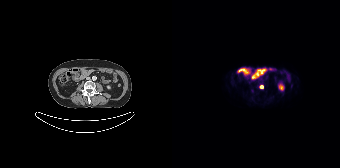
Coordinates are pixels of the whole 340×168 image, on the PET (right) panel. Small PSMA-avid focus (2 to 4 PET voxels across) near (center x, center y): (261, 87).